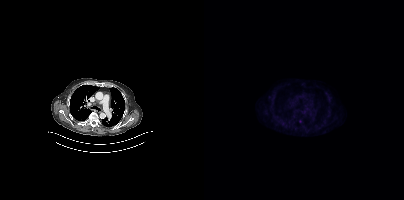
Paired axial CT (left) and PSMA PET (right), [18F]PSMA-1007 tracer. Acquired on Siemens Biograph mCT Flow 20. PET matrix 200×200, 4.1 mm in-plane voxel size. Only PSMA-avid lesion pieces thinner than 2 PET voxels on this slice (not listed).